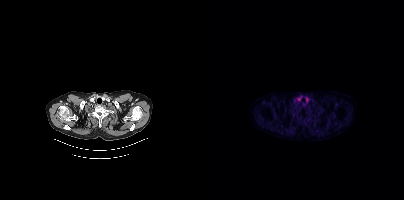
modality: PSMA PET/CT | tracer: 18F | view: axial | PET matrix: 200×200
Negative for PSMA-avid disease on this slice.